Technique: Left: CT. Right: PSMA PET, same axial level, [18F]PSMA-1007 tracer. slice 293 of 454.
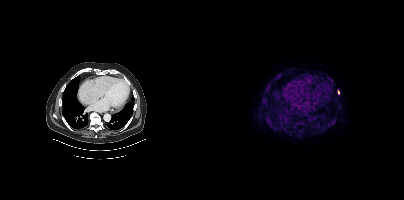
Findings: Coordinates are pixels of the whole 404×200 image, on the PET (right) panel. PSMA-avid tumor lesion bounding box (x0,y0,x1,y1): [338,90,339,94].